Left: CT. Right: PSMA PET, same axial level, 18F tracer. Acquired on Siemens Biograph mCT Flow 20. Slice 109 of 375. PET matrix 200×200, 4.1 mm in-plane voxel size.
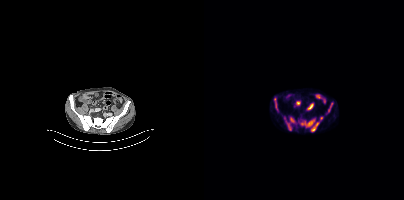
Coordinates are pixels of the whole 404×200 image, on the PET (right) panel. PSMA-avid tumor lesion bounding boxes (x0, y0)-(x1, y1): (300, 116)-(323, 131); (284, 117)-(294, 130); (274, 97)-(278, 111); (328, 103)-(332, 112).